Two-panel axial: CT | PSMA PET, [18F]PSMA-1007 tracer. Slice 153 of 454. PET matrix 200×200, 4.1 mm in-plane voxel size.
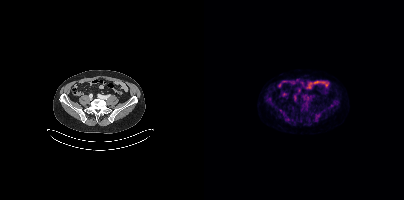
This slice has no annotated PSMA-avid lesion.